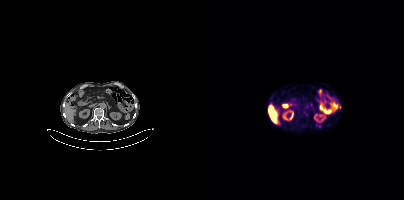
{"image_size":[404,200],"boxes_on":"pet_panel","coord_format":"x0,y0,x1,y1","lesion_bboxes":[],"small_foci_centers":[[339,107],[319,126],[316,124]],"modality":"PSMA PET/CT","view":"axial","tracer":"[18F]PSMA-1007"}